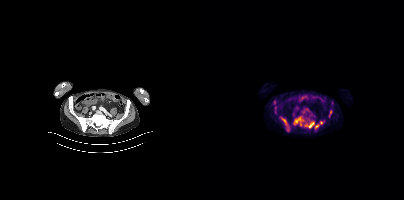
{"modality":"PSMA PET/CT","view":"axial","tracer":"18F","image_size":[404,200],"boxes_on":"pet_panel","coord_format":"x0,y0,x1,y1","partial":true,"lesion_bboxes":[[294,118,304,126],[304,121,314,128],[283,121,290,130]],"small_foci_centers":[[321,122],[330,112]]}